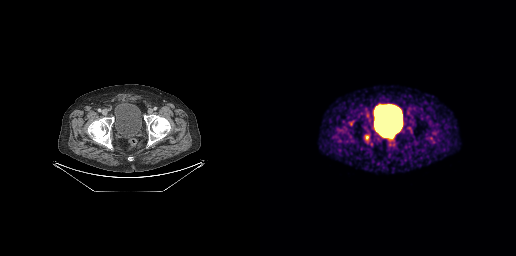
Only PSMA-avid lesion pieces thinner than 2 PET voxels on this slice (not listed).